modality: PSMA PET/CT | tracer: 18F-PSMA | view: axial
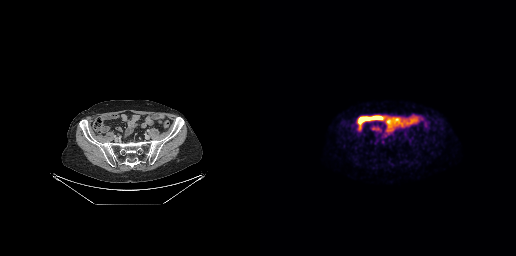
No tumor lesions annotated on this slice.